Paired axial CT (left) and PSMA PET (right), [18F]PSMA-1007 tracer.
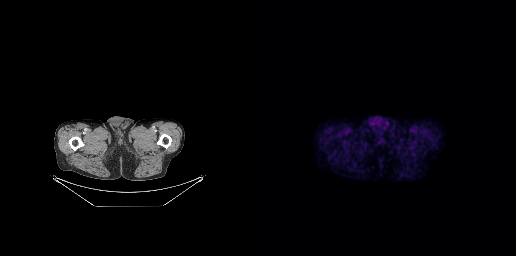
No tumor lesions annotated on this slice.